Two-panel axial: CT | PSMA PET, 18F-PSMA tracer.
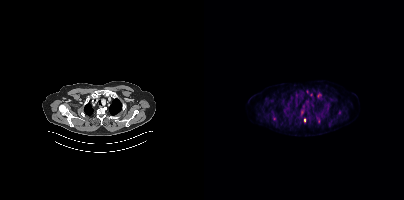
Coordinates are pixels of the whole 404×200 image, on the PET (right) panel. PSMA-avid tumor lesion bounding boxes (partial; 3 more foci not listed):
| # | x0 | y0 | x1 | y1 |
|---|---|---|---|---|
| 1 | 317 | 93 | 321 | 97 |
| 2 | 304 | 118 | 305 | 122 |
Small PSMA-avid foci (2 to 4 PET voxels across) near (center x, center y): (307, 91); (301, 112).